modality: PSMA PET/CT | tracer: 18F | view: axial
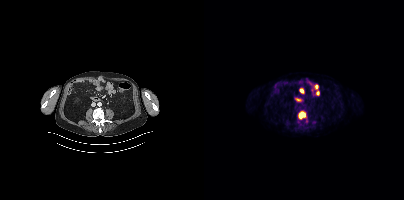
Coordinates are pixels of the whole 404×200 image, on the PET (right) panel. PSMA-avid tumor lesion bounding box (x1, y1, x2, y2): x1=298 y1=112 x2=305 y2=119.